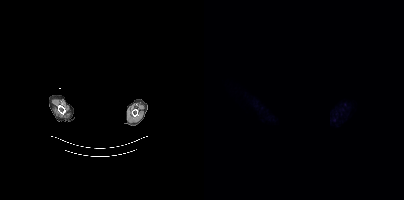
Findings: No PSMA-avid tumor lesions on this slice.
Technique: Paired axial CT (left) and PSMA PET (right), [18F]PSMA-1007 tracer.
Note: Face de-identified by blanking a block of the head.